Two-panel axial: CT | PSMA PET, 68Ga tracer. Slice position z = -846 mm.
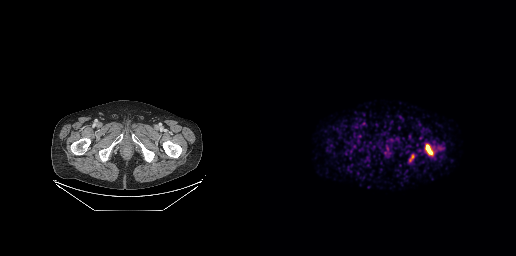
Coordinates are pixels of the whole 516×256 image, on the PET (right) panel. PSMA-avid tumor lesion bounding box (x0,y0,x1,y1): [425,144,432,154].